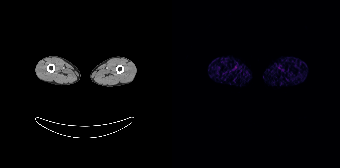
Technique: Paired axial CT (left) and PSMA PET (right), 68Ga tracer.
Findings: This slice has no annotated PSMA-avid lesion.